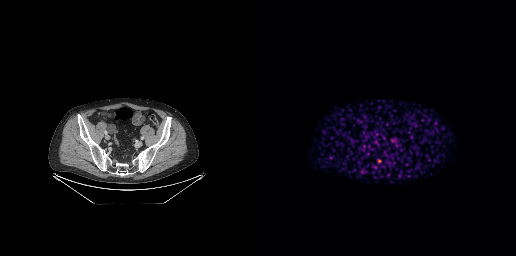
Coordinates are pixels of the whole 516×256 image, on the PET (right) panel. Small PSMA-avid focus (2 to 4 PET voxels across) near (center x, center y): (379, 160).